Technique: Paired axial CT (left) and PSMA PET (right), 68Ga tracer. acquired on Siemens Biograph 64-4R TruePoint. slice position z = -1670 mm.
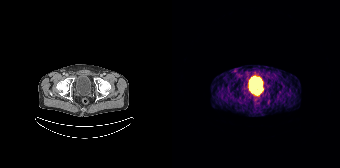
Findings: Only PSMA-avid lesion pieces thinner than 2 PET voxels on this slice (not listed).